- Two-panel axial: CT | PSMA PET, 18F tracer
- acquired on Siemens Biograph mCT Flow 20
- slice position z = -1509 mm
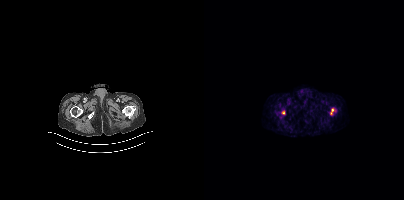
Findings: Coordinates are pixels of the whole 404×200 image, on the PET (right) panel. PSMA-avid tumor lesion bounding boxes (x1, y1, x2, y2): x1=330 y1=108 x2=336 y2=115; x1=281 y1=110 x2=285 y2=114.